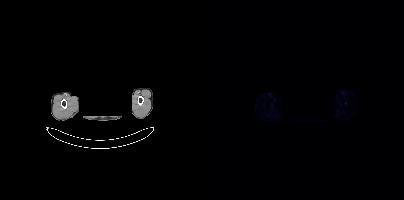
A rectangular block over the head has been blanked out for de-identification.
No PSMA-avid tumor lesions on this slice.